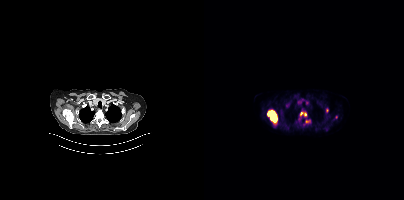
modality: PSMA PET/CT | tracer: 18F-PSMA | view: axial | PET matrix: 200×200
Coordinates are pixels of the whole 404×200 image, on the PET (right) panel. PSMA-avid tumor lesion bounding boxes (x1, y1, x2, y2): x1=267 y1=110 x2=277 y2=122; x1=300 y1=112 x2=306 y2=116; x1=305 y1=119 x2=311 y2=123; x1=326 y1=108 x2=328 y2=112. Small PSMA-avid foci (2 to 4 PET voxels across) near (center x, center y): (336, 117); (275, 125).